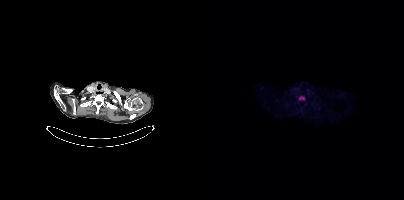
Coordinates are pixels of the whole 404×200 image, on the PET (right) panel. PSMA-avid tumor lesion bounding box (x1, y1, x2, y2): x1=299 y1=97 x2=304 y2=99.